Left: CT. Right: PSMA PET, same axial level, [18F]PSMA-1007 tracer. Acquired on Siemens Biograph mCT Flow 20. Slice position z = -910 mm. PET matrix 200×200, 4.1 mm in-plane voxel size.
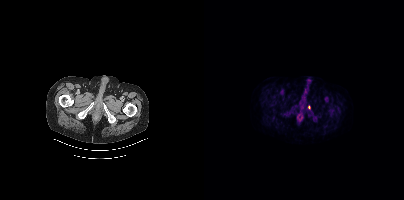
Coordinates are pixels of the whole 404×200 image, on the PET (right) panel. PSMA-avid tumor lesion bounding box (x0,y0,x1,y1): [308,105,310,109].